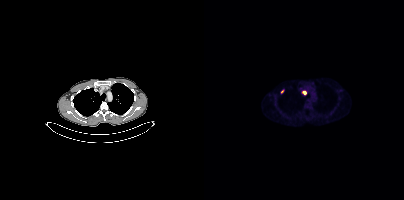
Left: CT. Right: PSMA PET, same axial level, 18F-PSMA tracer. Acquired on Siemens Biograph mCT Flow 20. Coordinates are pixels of the whole 404×200 image, on the PET (right) panel. Small PSMA-avid foci (2 to 4 PET voxels across) near (center x, center y): (304, 92) | (282, 90).